- Paired axial CT (left) and PSMA PET (right), [18F]PSMA-1007 tracer
- acquired on Siemens Biograph mCT Flow 20
- slice 111 of 407
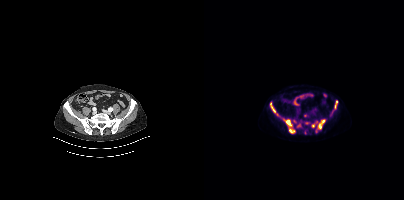
Findings: Coordinates are pixels of the whole 404×200 image, on the PET (right) panel. (showing 8 of 9 foci) PSMA-avid tumor lesion bounding boxes (x0, y0)-(x1, y1): (283, 119)-(302, 133) / (318, 120)-(325, 128) / (270, 102)-(275, 113) / (334, 101)-(337, 109). Small PSMA-avid foci (2 to 4 PET voxels across) near (center x, center y): (313, 125) / (316, 130) / (277, 114) / (306, 122).